modality: PSMA PET/CT | tracer: [18F]PSMA-1007 | view: axial
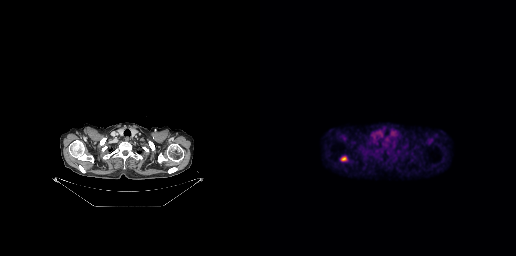
Coordinates are pixels of the whole 516×256 image, on the PET (right) panel. PSMA-avid tumor lesion bounding box (x0,y0,x1,y1): [341,156,347,161].